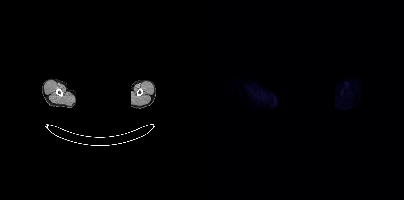
A rectangular block over the head has been blanked out for de-identification.
This slice has no annotated PSMA-avid lesion.